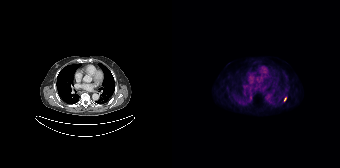
{"modality":"PSMA PET/CT","view":"axial","tracer":"18F","image_size":[340,168],"boxes_on":"pet_panel","coord_format":"x0,y0,x1,y1","lesion_bboxes":[[284,97,286,101]]}